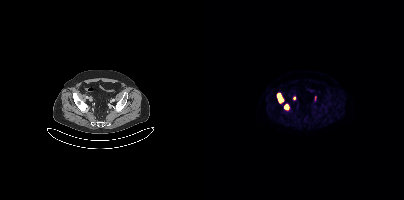
Technique: Left: CT. Right: PSMA PET, same axial level, [18F]PSMA-1007 tracer. slice position z = -871 mm.
Findings: Coordinates are pixels of the whole 404×200 image, on the PET (right) panel. PSMA-avid tumor lesion bounding boxes (x0,y0,x1,y1): [277,93,283,102] [284,105,288,109]. Small PSMA-avid focus (2 to 4 PET voxels across) near (center x, center y): (294, 98).